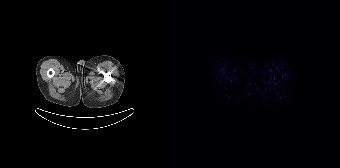
No tumor lesions annotated on this slice.